- Paired axial CT (left) and PSMA PET (right), 68Ga-PSMA tracer
- acquired on GE Discovery 690
- slice 34 of 263
- PET matrix 256×256, 2.7 mm in-plane voxel size
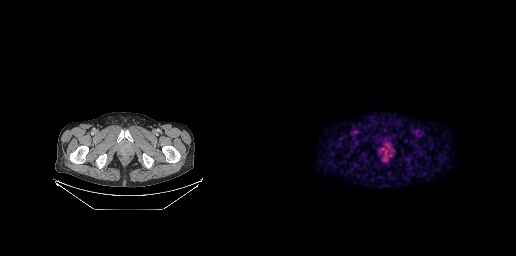
Findings: Coordinates are pixels of the whole 516×256 image, on the PET (right) panel. (showing 3 of 4 foci) PSMA-avid tumor lesion bounding box (x0, y0)-(x1, y1): (381, 143)-(390, 157). Small PSMA-avid foci (2 to 4 PET voxels across) near (center x, center y): (380, 152) / (390, 155).